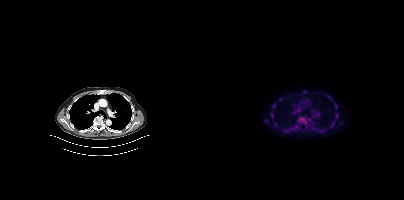
modality: PSMA PET/CT | tracer: 18F-PSMA | view: axial | PET matrix: 200×200
Coordinates are pixels of the whole 404×200 image, on the PET (right) panel. PSMA-avid tumor lesion bounding boxes (x0, y0)-(x1, y1): (298, 117)-(306, 123) / (335, 104)-(337, 108) / (271, 113)-(273, 117). Small PSMA-avid foci (2 to 4 PET voxels across) near (center x, center y): (337, 114) / (273, 105) / (309, 119) / (330, 98) / (265, 120).